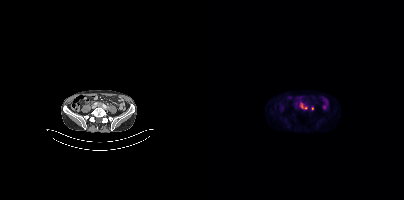
modality: PSMA PET/CT | tracer: [18F]PSMA-1007 | view: axial | PET matrix: 200×200
Coordinates are pixels of the whole 404×200 image, on the PET (right) panel. PSMA-avid tumor lesion bounding box (x0,y0,x1,y1): [300,102,307,109]. Small PSMA-avid focus (2 to 4 PET voxels across) near (center x, center y): (312, 108).